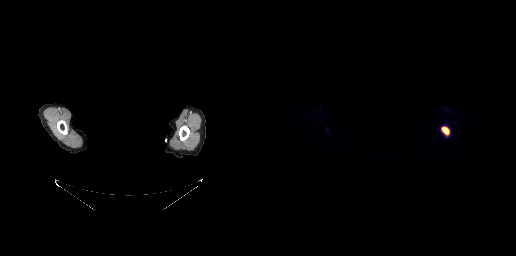
Technique: Left: CT. Right: PSMA PET, same axial level, 68Ga tracer. acquired on GE Discovery 690. PET matrix 256×256, 2.7 mm in-plane voxel size.
Note: Privacy masking over the head, with the pixels inside a rectangle set to black.
Findings: Coordinates are pixels of the whole 516×256 image, on the PET (right) panel. PSMA-avid tumor lesion bounding box (x0,y0,x1,y1): [442,127,448,133].